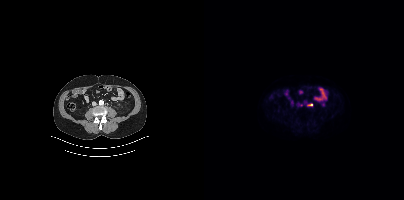
Coordinates are pixels of the whole 404×200 image, on the PET (right) panel. (showing 1 of 2 foci) PSMA-avid tumor lesion bounding box (x0,y0,x1,y1): [307,104,312,105]. Two-panel axial: CT | PSMA PET, 18F tracer. Slice 163 of 442.